Paired axial CT (left) and PSMA PET (right), 18F-PSMA tracer. Slice 38 of 393. PET matrix 200×200, 4.1 mm in-plane voxel size.
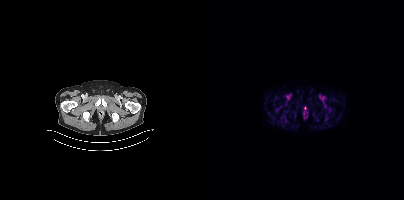
Coordinates are pixels of the whole 404×200 image, on the PET (right) panel. (showing 2 of 3 foci) PSMA-avid tumor lesion bounding boxes (x0, y0)-(x1, y1): (275, 106)-(281, 111); (285, 101)-(287, 105).